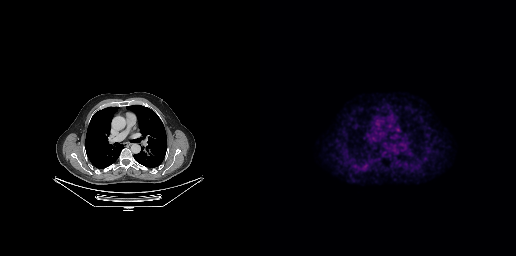
Left: CT. Right: PSMA PET, same axial level, 18F tracer. Acquired on GE Discovery 690. PET matrix 256×256, 2.7 mm in-plane voxel size. Coordinates are pixels of the whole 516×256 image, on the PET (right) panel. PSMA-avid tumor lesion bounding box (x0,y0,x1,y1): [394,127,400,132]. Small PSMA-avid focus (2 to 4 PET voxels across) near (center x, center y): (370, 139).